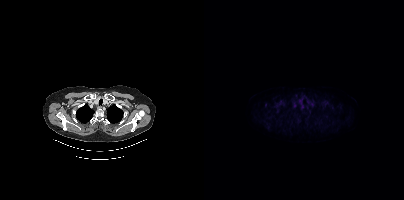
No tumor lesions annotated on this slice.